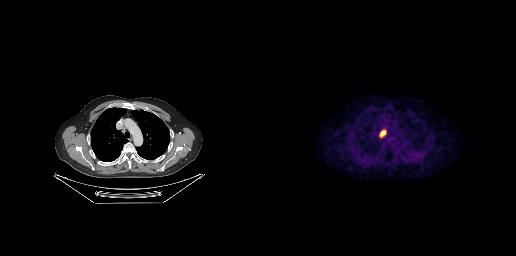
{"modality":"PSMA PET/CT","view":"axial","tracer":"18F-PSMA","image_size":[516,256],"boxes_on":"pet_panel","coord_format":"x0,y0,x1,y1","lesion_bboxes":[[380,130,385,136]]}